Two-panel axial: CT | PSMA PET, 18F-PSMA tracer. Acquired on Siemens Biograph mCT Flow 20. PET matrix 200×200, 4.1 mm in-plane voxel size.
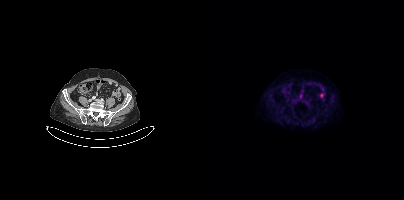
No tumor lesions annotated on this slice.